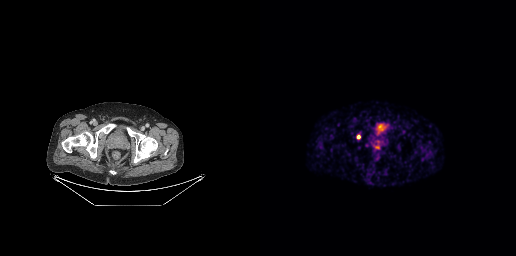
{"image_size":[516,256],"boxes_on":"pet_panel","coord_format":"x0,y0,x1,y1","lesion_bboxes":[],"small_foci_centers":[[358,136]],"modality":"PSMA PET/CT","view":"axial","tracer":"[68Ga]Ga-PSMA-11"}